Technique: Two-panel axial: CT | PSMA PET, [68Ga]Ga-PSMA-11 tracer.
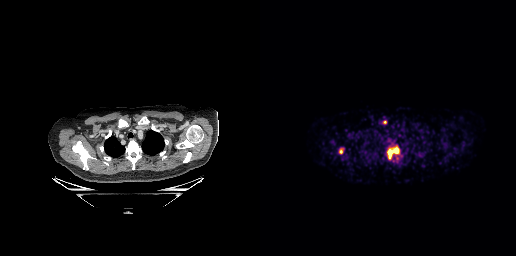
Findings: Coordinates are pixels of the whole 516×256 image, on the PET (right) panel. (showing 2 of 3 foci) PSMA-avid tumor lesion bounding boxes (x0,y0,x1,y1): [387,147,398,158]; [339,149,342,153].